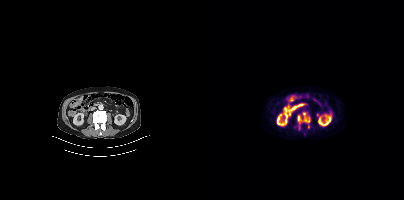
Coordinates are pixels of the whole 404×200 image, on the PET (right) panel. PSMA-avid tumor lesion bounding box (x1, y1, x2, y2): x1=297 y1=113 x2=310 y2=129. Small PSMA-avid focus (2 to 4 PET voxels across) near (center x, center y): (308, 126).